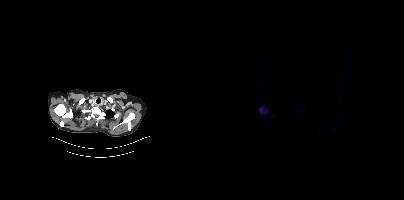
Two-panel axial: CT | PSMA PET, [18F]PSMA-1007 tracer. PET matrix 200×200, 4.1 mm in-plane voxel size. Coordinates are pixels of the whole 404×200 image, on the PET (right) panel. PSMA-avid tumor lesion bounding box (x0, y0)-(x1, y1): (259, 107)-(267, 113).